- Left: CT. Right: PSMA PET, same axial level, 18F tracer
- slice position z = -1544 mm
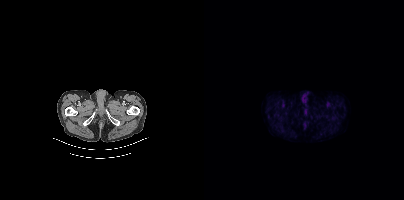
Findings: Negative for PSMA-avid disease on this slice.